Technique: Two-panel axial: CT | PSMA PET, 18F tracer. slice position z = -458 mm. PET matrix 200×200, 4.1 mm in-plane voxel size.
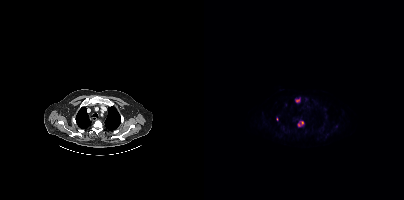
Findings: Coordinates are pixels of the whole 404×200 image, on the PET (right) panel. (showing 2 of 3 foci) PSMA-avid tumor lesion bounding boxes (x1, y1, x2, y2): x1=298 y1=121 x2=304 y2=126 | x1=295 y1=99 x2=299 y2=102.